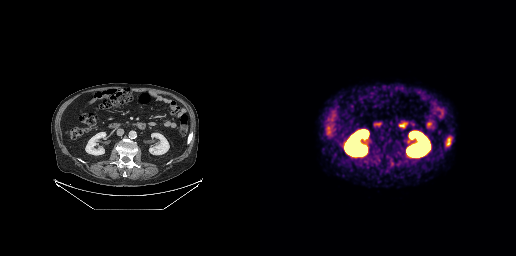
No PSMA-avid tumor lesions on this slice.
modality: PSMA PET/CT | tracer: [68Ga]Ga-PSMA-11 | view: axial